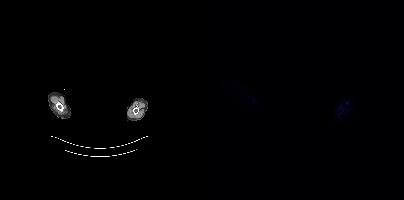
Technique: Left: CT. Right: PSMA PET, same axial level, 18F tracer. acquired on Siemens Biograph mCT Flow 20. slice 337 of 344.
Note: De-identified by setting a box covering the face to black before release.
Findings: Negative for PSMA-avid disease on this slice.